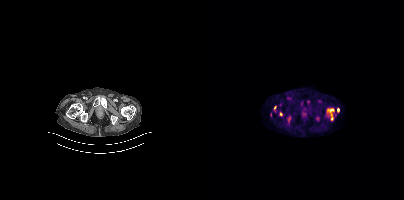
Coordinates are pixels of the whole 404×200 image, on the PET (right) panel. Small PSMA-avid focus (2 to 4 PET voxels across) near (center x, center y): (280, 114). Left: CT. Right: PSMA PET, same axial level, [18F]PSMA-1007 tracer. Acquired on Siemens Biograph mCT Flow 20. Slice 40 of 367.